Paired axial CT (left) and PSMA PET (right), 18F tracer. PET matrix 200×200, 4.1 mm in-plane voxel size.
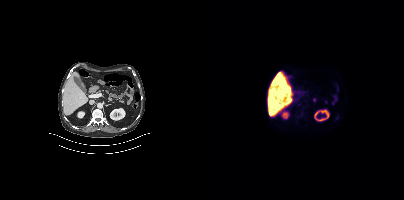
Negative for PSMA-avid disease on this slice.